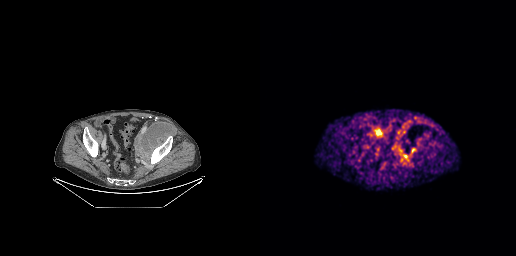
{"modality":"PSMA PET/CT","view":"axial","tracer":"[68Ga]Ga-PSMA-11","image_size":[516,256],"boxes_on":"pet_panel","coord_format":"x0,y0,x1,y1","lesion_bboxes":[[398,147,416,160]]}